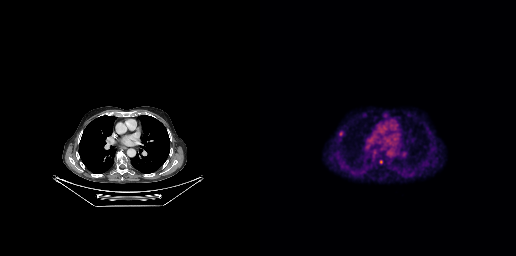
Findings: Coordinates are pixels of the whole 516×256 image, on the PET (right) panel. Small PSMA-avid focus (2 to 4 PET voxels across) near (center x, center y): (340, 133).
Technique: Paired axial CT (left) and PSMA PET (right), [18F]PSMA-1007 tracer.